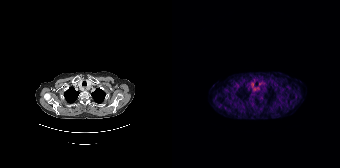
- Two-panel axial: CT | PSMA PET, 68Ga-PSMA tracer
- slice position z = -1014 mm
- PET matrix 168×168, 4.1 mm in-plane voxel size
Findings: Negative for PSMA-avid disease on this slice.